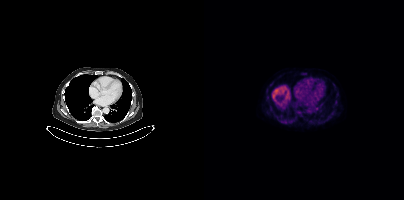
modality: PSMA PET/CT | tracer: [18F]PSMA-1007 | view: axial
Coordinates are pixels of the whole 404×200 image, on the PET (right) panel. (showing 1 of 3 foci) Small PSMA-avid focus (2 to 4 PET voxels across) near (center x, center y): (298, 112).